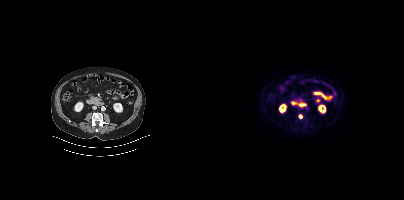
Coordinates are pixels of the whole 404×200 image, on the PET (right) panel. Small PSMA-avid focus (2 to 4 PET voxels across) near (center x, center y): (300, 116).